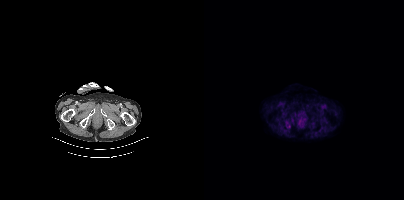
- Paired axial CT (left) and PSMA PET (right), 18F tracer
- PET matrix 200×200, 4.1 mm in-plane voxel size
Findings: Negative for PSMA-avid disease on this slice.